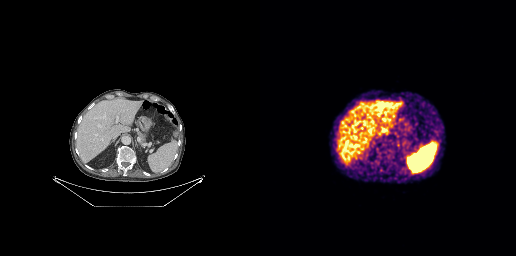
Findings: No tumor lesions annotated on this slice.
- Paired axial CT (left) and PSMA PET (right), [68Ga]Ga-PSMA-11 tracer